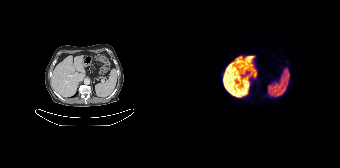
Paired axial CT (left) and PSMA PET (right), 18F-PSMA tracer. PET matrix 168×168, 4.1 mm in-plane voxel size. No tumor lesions annotated on this slice.